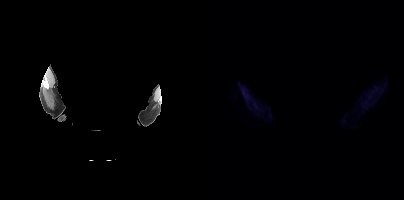
Two-panel axial: CT | PSMA PET, 18F tracer. Slice position z = -320 mm. The face region was removed for patient privacy by blanking a rectangle over the head. No tumor lesions annotated on this slice.